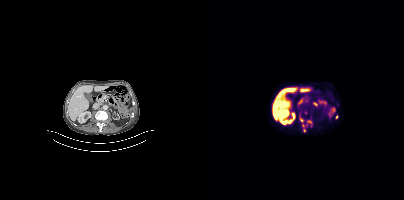
Coordinates are pixels of the whole 404×200 image, on the PET (right) panel. (showing 4 of 5 foci) PSMA-avid tumor lesion bounding boxes (x0, y0)-(x1, y1): (303, 119)-(312, 131) | (299, 113)-(304, 121). Small PSMA-avid foci (2 to 4 PET voxels across) near (center x, center y): (305, 112) | (336, 117).